- Left: CT. Right: PSMA PET, same axial level, 68Ga tracer
- slice 5 of 263
- PET matrix 256×256, 2.7 mm in-plane voxel size
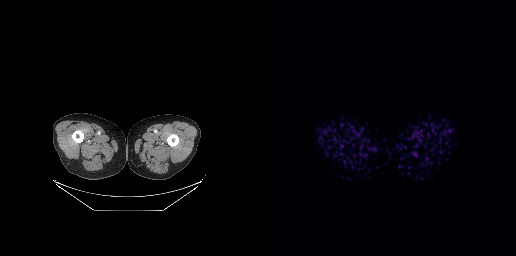
Findings: No tumor lesions annotated on this slice.